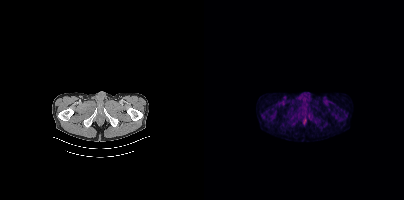
Coordinates are pixels of the whole 404×200 image, on the PET (right) panel. Small PSMA-avid focus (2 to 4 PET voxels across) near (center x, center y): (272, 116). Left: CT. Right: PSMA PET, same axial level, 18F-PSMA tracer. Acquired on Siemens Biograph mCT Flow 20. Slice 41 of 448. PET matrix 200×200, 4.1 mm in-plane voxel size.